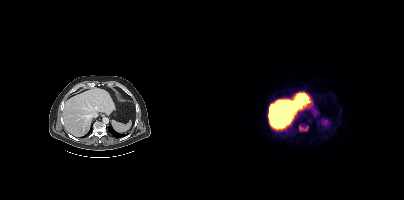
{"modality":"PSMA PET/CT","view":"axial","tracer":"18F-PSMA","image_size":[404,200],"boxes_on":"pet_panel","coord_format":"x0,y0,x1,y1","partial":true,"lesion_bboxes":[],"small_foci_centers":[[300,127]]}